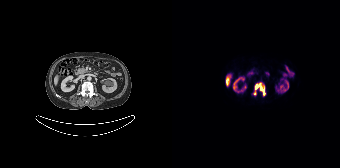
Paired axial CT (left) and PSMA PET (right), 18F-PSMA tracer. Acquired on Siemens Biograph 64-4R TruePoint. Slice position z = -990 mm. Coordinates are pixels of the whole 340×168 image, on the PET (right) panel. PSMA-avid tumor lesion bounding box (x0,y0,x1,y1): [252,82,266,96].